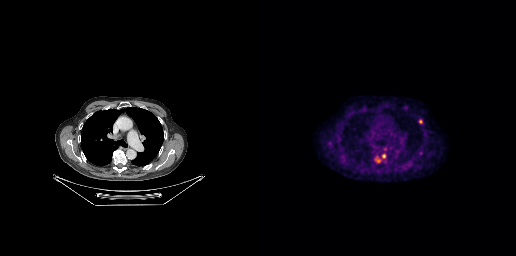
Coordinates are pixels of the whole 516×256 image, on the PET (right) panel. PSMA-avid tumor lesion bounding boxes (x0,y0,x1,y1): [376,154,385,162]; [419,119,422,123].